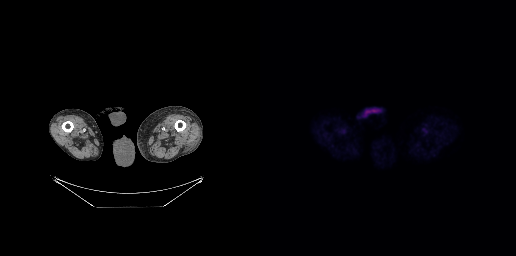
This slice has no annotated PSMA-avid lesion.